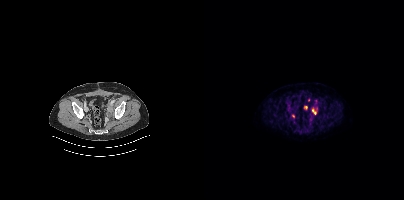
Findings: Coordinates are pixels of the whole 404×200 image, on the PET (right) panel. PSMA-avid tumor lesion bounding box (x0,y0,x1,y1): [312,107,317,114]. Small PSMA-avid foci (2 to 4 PET voxels across) near (center x, center y): (293, 116) (305, 107).
Technique: Left: CT. Right: PSMA PET, same axial level, 18F-PSMA tracer. acquired on Siemens Biograph mCT Flow 20. slice 92 of 417.